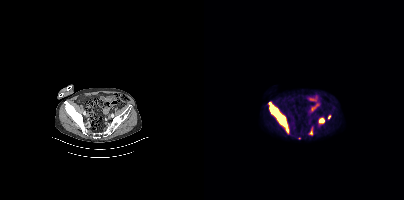
Coordinates are pixels of the whole 404×200 image, on the PET (right) panel. (showing 4 of 5 foci) PSMA-avid tumor lesion bounding boxes (x0, y0)-(x1, y1): (268, 102)-(289, 133); (319, 118)-(324, 123); (309, 128)-(312, 134); (328, 115)-(331, 119).